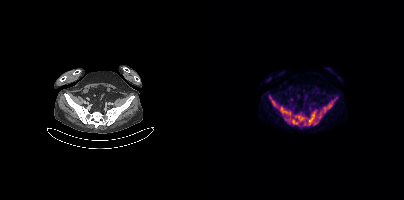
Technique: Two-panel axial: CT | PSMA PET, 18F-PSMA tracer. acquired on Siemens Biograph mCT Flow 20.
Findings: Coordinates are pixels of the whole 404×200 image, on the PET (right) panel. PSMA-avid tumor lesion bounding boxes (x1, y1, x2, y2): x1=288 y1=113 x2=319 y2=125 / x1=270 y1=97 x2=278 y2=107 / x1=324 y1=107 x2=325 y2=111. Small PSMA-avid foci (2 to 4 PET voxels across) near (center x, center y): (329, 106) / (281, 108).